De-identified by setting a box covering the face to black before release.
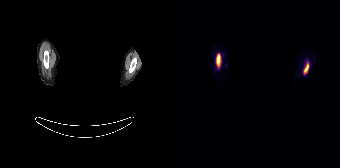
Coordinates are pixels of the whole 340×168 image, on the PET (right) panel. PSMA-avid tumor lesion bounding boxes (x0,y0,x1,y1): [216,54,220,67] [303,63,308,74].